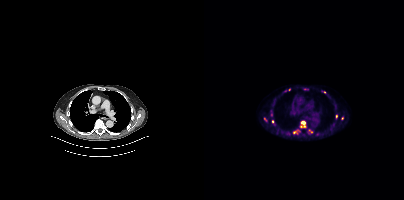
Coordinates are pixels of the whole 404×200 image, on the PET (right) panel. (showing 6 of 9 foci) PSMA-avid tumor lesion bounding box (x0,y0,x1,y1): [301,121,305,124]. Small PSMA-avid foci (2 to 4 PET voxels across) near (center x, center y): (336, 116), (272, 121), (265, 119), (324, 92), (342, 118).
modality: PSMA PET/CT | tracer: [18F]PSMA-1007 | view: axial